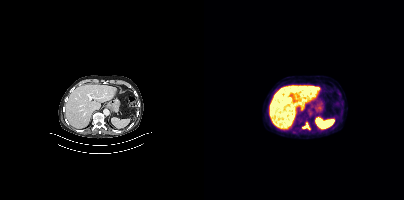
Coordinates are pixels of the whole 404×200 image, on the PET (right) panel. (showing 1 of 2 foci) PSMA-avid tumor lesion bounding box (x1, y1, x2, y2): x1=303 y1=125 x2=308 y2=128. Paired axial CT (left) and PSMA PET (right), 18F-PSMA tracer. Acquired on Siemens Biograph mCT Flow 20. Slice position z = -1158 mm. PET matrix 200×200, 4.1 mm in-plane voxel size.